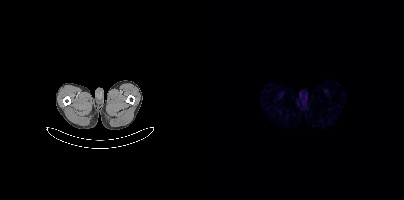
{"modality":"PSMA PET/CT","view":"axial","tracer":"68Ga","image_size":[404,200],"boxes_on":"pet_panel","coord_format":"x0,y0,x1,y1","psma_avid_lesions":false}